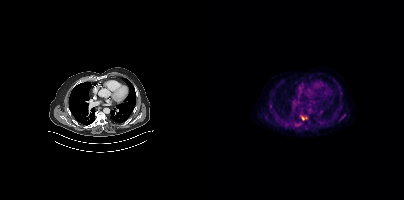
- Left: CT. Right: PSMA PET, same axial level, 18F-PSMA tracer
- PET matrix 200×200, 4.1 mm in-plane voxel size
Findings: Coordinates are pixels of the whole 404×200 image, on the PET (right) panel. (showing 3 of 4 foci) PSMA-avid tumor lesion bounding boxes (x0, y0)-(x1, y1): (300, 115)-(307, 120) | (296, 123)-(300, 125). Small PSMA-avid focus (2 to 4 PET voxels across) near (center x, center y): (340, 118).